redaction: head region blanked (face removed) | modality: PSMA PET/CT | tracer: 18F-PSMA | view: axial
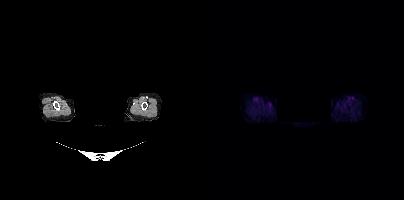
No PSMA-avid tumor lesions on this slice.